modality: PSMA PET/CT | tracer: [68Ga]Ga-PSMA-11 | view: axial
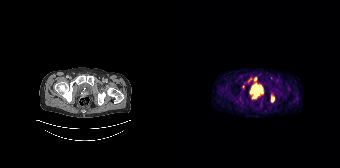
Coordinates are pixels of the whole 340×168 image, on the PET (right) panel. PSMA-avid tumor lesion bounding boxes (x0,y0,x1,y1): [271,95,274,102] [254,77,256,81]. Small PSMA-avid foci (2 to 4 PET voxels across) near (center x, center y): (249, 79) (243, 86) (271, 77).